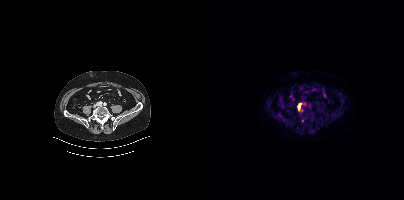
modality: PSMA PET/CT | tracer: 18F | view: axial
Coordinates are pixels of the whole 404×200 image, on the PET (right) panel. PSMA-avid tumor lesion bounding box (x1, y1, x2, y2): x1=298 y1=104 x2=300 y2=109.